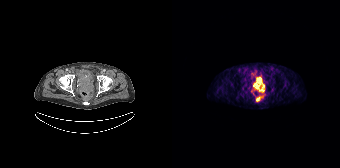
Paired axial CT (left) and PSMA PET (right), 68Ga-PSMA tracer. Acquired on Siemens Biograph 64-4R TruePoint.
Coordinates are pixels of the whole 340×168 image, on the PET (right) panel. PSMA-avid tumor lesion bounding boxes:
| # | x0 | y0 | x1 | y1 |
|---|---|---|---|---|
| 1 | 253 | 77 | 264 | 92 |
| 2 | 256 | 97 | 260 | 101 |
Small PSMA-avid focus (2 to 4 PET voxels across) near (center x, center y): (252, 73).